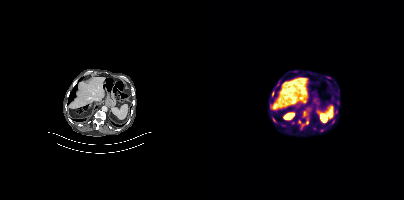
{"image_size":[404,200],"boxes_on":"pet_panel","coord_format":"x0,y0,x1,y1","lesion_bboxes":[[272,91,274,96]],"small_foci_centers":[[333,121]],"modality":"PSMA PET/CT","view":"axial","tracer":"[18F]PSMA-1007"}